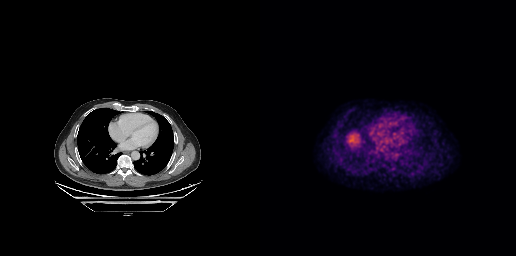
Left: CT. Right: PSMA PET, same axial level, 18F-PSMA tracer. Slice 180 of 263. PET matrix 256×256, 2.7 mm in-plane voxel size. Coordinates are pixels of the whole 516×256 image, on the PET (right) panel. Small PSMA-avid focus (2 to 4 PET voxels across) near (center x, center y): (339, 160).